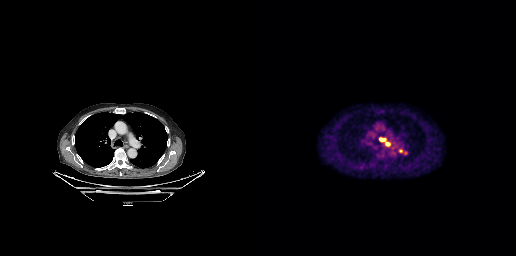
Paired axial CT (left) and PSMA PET (right), [18F]PSMA-1007 tracer. Acquired on GE Discovery 690. PET matrix 256×256, 2.7 mm in-plane voxel size. Coordinates are pixels of the whole 516×256 image, on the PET (right) panel. (showing 3 of 4 foci) PSMA-avid tumor lesion bounding box (x1, y1, x2, y2): x1=379 y1=137 x2=390 y2=146. Small PSMA-avid foci (2 to 4 PET voxels across) near (center x, center y): (400, 151) / (392, 147).